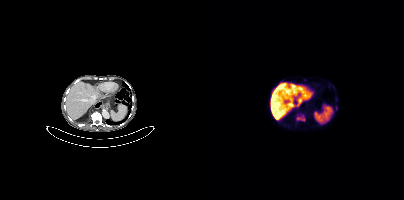
Paired axial CT (left) and PSMA PET (right), [18F]PSMA-1007 tracer. PET matrix 200×200, 4.1 mm in-plane voxel size. Coordinates are pixels of the whole 404×200 image, on the PET (right) panel. PSMA-avid tumor lesion bounding box (x1, y1, x2, y2): x1=296 y1=115 x2=305 y2=121.